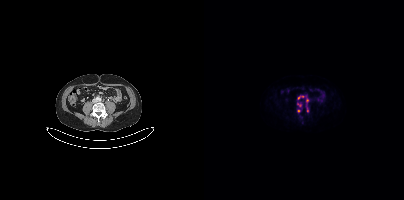
Coordinates are pixels of the whole 404×200 image, on the PET (right) panel. PSMA-avid tumor lesion bounding boxes (partial; 1 more focus not listed):
| # | x0 | y0 | x1 | y1 |
|---|---|---|---|---|
| 1 | 297 | 102 | 302 | 107 |
| 2 | 306 | 98 | 308 | 103 |
Small PSMA-avid foci (2 to 4 PET voxels across) near (center x, center y): (299, 97); (307, 109); (298, 110).
Two-panel axial: CT | PSMA PET, 68Ga-PSMA tracer. PET matrix 200×200, 4.1 mm in-plane voxel size.